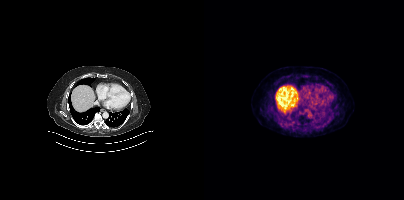
Findings: No tumor lesions annotated on this slice.
- Left: CT. Right: PSMA PET, same axial level, 18F-PSMA tracer
- acquired on Siemens Biograph mCT Flow 20
- PET matrix 200×200, 4.1 mm in-plane voxel size